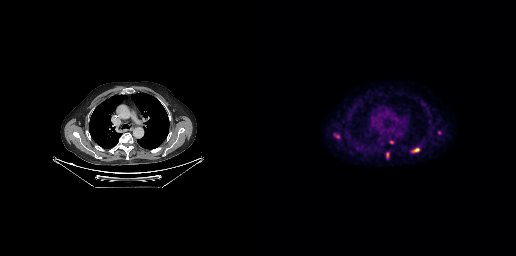
Findings: Coordinates are pixels of the whole 516×256 image, on the PET (right) panel. (showing 6 of 7 foci) PSMA-avid tumor lesion bounding boxes (x0, y0)-(x1, y1): (412, 148)-(419, 152); (386, 151)-(389, 158); (334, 134)-(339, 138). Small PSMA-avid foci (2 to 4 PET voxels across) near (center x, center y): (439, 132); (391, 142); (423, 104).
Technique: Two-panel axial: CT | PSMA PET, [18F]PSMA-1007 tracer. acquired on GE Discovery 690.